- Left: CT. Right: PSMA PET, same axial level, 18F tracer
- acquired on GE Discovery 690
- slice position z = -631 mm
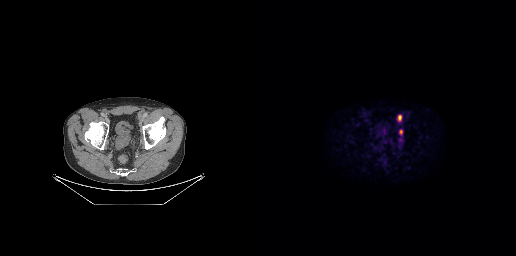
Findings: Coordinates are pixels of the whole 516×256 image, on the PET (right) panel. PSMA-avid tumor lesion bounding boxes (x0, y0)-(x1, y1): (398, 115)-(401, 120) | (399, 130)-(402, 134).